Technique: Left: CT. Right: PSMA PET, same axial level, [18F]PSMA-1007 tracer.
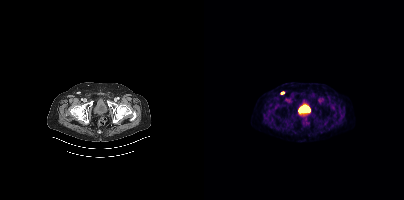
Findings: Coordinates are pixels of the whole 404×200 image, on the PET (right) panel. Small PSMA-avid focus (2 to 4 PET voxels across) near (center x, center y): (282, 92).